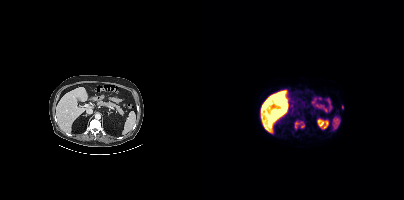
{"modality":"PSMA PET/CT","view":"axial","tracer":"18F","image_size":[404,200],"boxes_on":"pet_panel","coord_format":"x0,y0,x1,y1","lesion_bboxes":[[295,121,304,129]],"small_foci_centers":[[342,106]]}